Left: CT. Right: PSMA PET, same axial level, 18F-PSMA tracer. Acquired on Siemens Biograph mCT Flow 20.
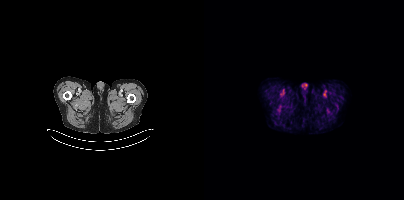
No tumor lesions annotated on this slice.